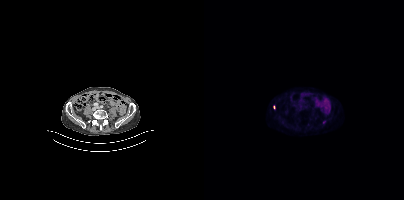
Coordinates are pixels of the whole 404×200 image, on the PET (right) panel. Small PSMA-avid foci (2 to 4 PET voxels across) near (center x, center y): (324, 121), (274, 107). Left: CT. Right: PSMA PET, same axial level, [18F]PSMA-1007 tracer. Slice position z = 76 mm. PET matrix 200×200, 4.1 mm in-plane voxel size.